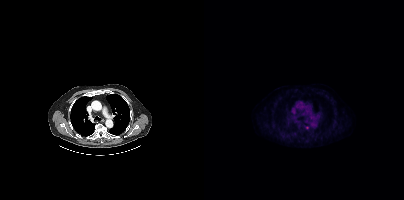
modality: PSMA PET/CT | tracer: [18F]PSMA-1007 | view: axial
Negative for PSMA-avid disease on this slice.